Technique: Two-panel axial: CT | PSMA PET, [68Ga]Ga-PSMA-11 tracer. acquired on GE Discovery 690.
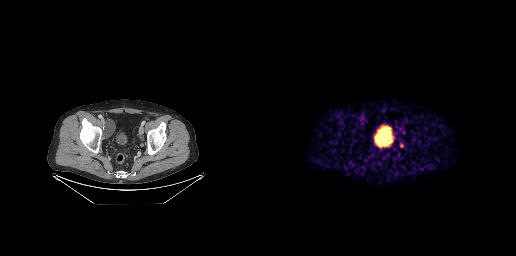
Findings: Coordinates are pixels of the whole 516×256 image, on the PET (right) panel. PSMA-avid tumor lesion bounding box (x0, y0)-(x1, y1): (400, 142)-(403, 147).